Paired axial CT (left) and PSMA PET (right), [18F]PSMA-1007 tracer.
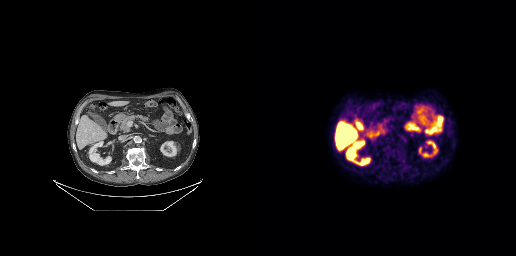
Negative for PSMA-avid disease on this slice.